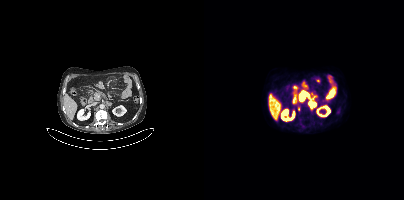
Coordinates are pixels of the whole 404×200 image, on the PET (right) panel. (showing 3 of 4 foci) PSMA-avid tumor lesion bounding boxes (x1, y1, x2, y2): x1=299 y1=91 x2=308 y2=102 | x1=309 y1=101 x2=316 y2=108. Small PSMA-avid focus (2 to 4 PET voxels across) near (center x, center y): (298, 108).